- Two-panel axial: CT | PSMA PET, 18F-PSMA tracer
- slice 230 of 423
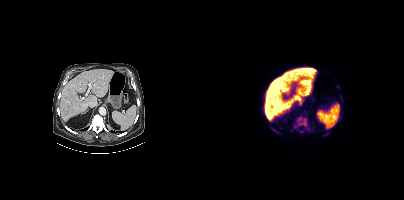
Findings: Coordinates are pixels of the whole 404×200 image, on the PET (right) panel. (showing 3 of 4 foci) PSMA-avid tumor lesion bounding boxes (x0,y0,x1,y1): [293,114,309,132], [270,127,276,131]. Small PSMA-avid focus (2 to 4 PET voxels across) near (center x, center y): (337, 86).